- Two-panel axial: CT | PSMA PET, [68Ga]Ga-PSMA-11 tracer
- slice 162 of 263
- PET matrix 256×256, 2.7 mm in-plane voxel size
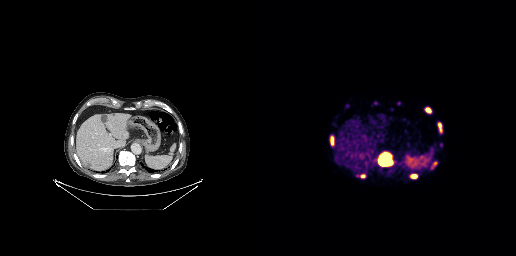
Findings: Coordinates are pixels of the whole 516×256 image, on the PET (right) panel. PSMA-avid tumor lesion bounding boxes (x1, y1, x2, y2): x1=379 y1=153 x2=391 y2=165 / x1=330 y1=136 x2=333 y2=145 / x1=411 y1=174 x2=417 y2=178 / x1=425 y1=107 x2=431 y2=112 / x1=438 y1=122 x2=441 y2=131 / x1=360 y1=174 x2=365 y2=178 / x1=433 y1=162 x2=436 y2=166.